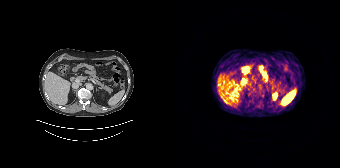
This slice has no annotated PSMA-avid lesion. Two-panel axial: CT | PSMA PET, [68Ga]Ga-PSMA-11 tracer. Acquired on Siemens Biograph 64-4R TruePoint. Slice 106 of 195.